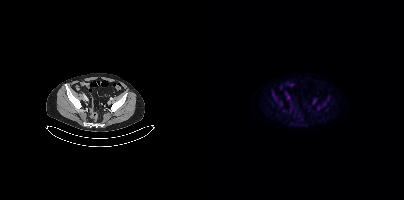
Technique: Paired axial CT (left) and PSMA PET (right), 18F-PSMA tracer. acquired on Siemens Biograph mCT Flow 20. slice 99 of 431. PET matrix 200×200, 4.1 mm in-plane voxel size.
Findings: No PSMA-avid tumor lesions on this slice.